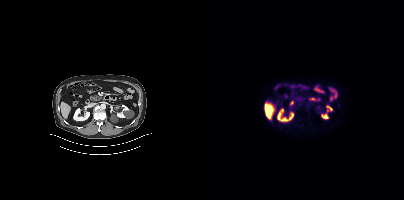
{"image_size":[404,200],"boxes_on":"pet_panel","coord_format":"x0,y0,x1,y1","psma_avid_lesions":false,"modality":"PSMA PET/CT","view":"axial","tracer":"18F"}